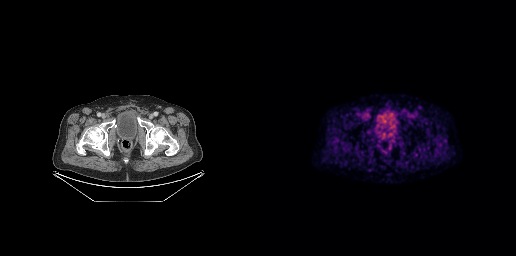
Technique: Two-panel axial: CT | PSMA PET, 18F-PSMA tracer.
Findings: No PSMA-avid tumor lesions on this slice.